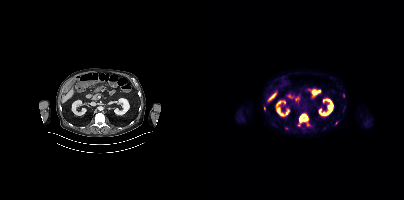
Two-panel axial: CT | PSMA PET, 18F-PSMA tracer. Slice position z = -1202 mm. Coordinates are pixels of the whole 404×200 image, on the PET (right) panel. (showing 3 of 5 foci) PSMA-avid tumor lesion bounding box (x1, y1, x2, y2): x1=299 y1=114 x2=308 y2=122. Small PSMA-avid foci (2 to 4 PET voxels across) near (center x, center y): (264, 108) / (336, 123).